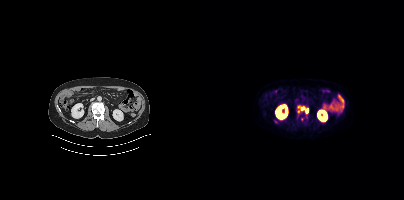
Paired axial CT (left) and PSMA PET (right), 18F tracer. PET matrix 200×200, 4.1 mm in-plane voxel size.
Coordinates are pixels of the whole 404×200 image, on the PET (right) panel. PSMA-avid tumor lesion bounding boxes (partial; 1 more focus not listed):
| # | x0 | y0 | x1 | y1 |
|---|---|---|---|---|
| 1 | 301 | 107 | 308 | 113 |